Technique: Paired axial CT (left) and PSMA PET (right), 18F tracer. PET matrix 200×200, 4.1 mm in-plane voxel size.
Note: Facial anatomy redacted by setting a rectangular region of the head to black.
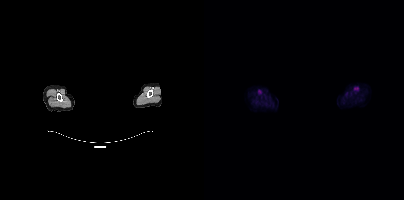
Findings: This slice has no annotated PSMA-avid lesion.